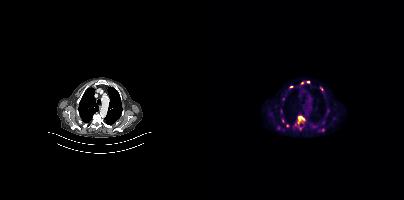
Coordinates are pixels of the whole 404×200 image, on the PET (right) panel. (showing 9 of 10 foci) PSMA-avid tumor lesion bounding boxes (x0,y0,x1,y1): [294,115,305,130] [306,80,310,83] [321,89,324,93]. Small PSMA-avid foci (2 to 4 PET voxels across) near (center x, center y): (302, 82) (323, 130) (291, 86) (282, 121) (287, 125) (313, 126).